modality: PSMA PET/CT | tracer: 18F-PSMA | view: axial
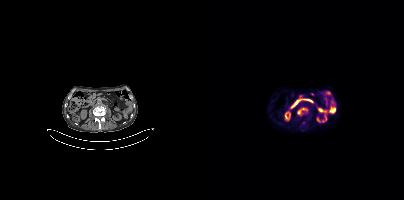
Coordinates are pixels of the whole 404×200 image, on the PET (right) panel. PSMA-avid tumor lesion bounding box (x0,y0,x1,y1): [297,108,307,114].